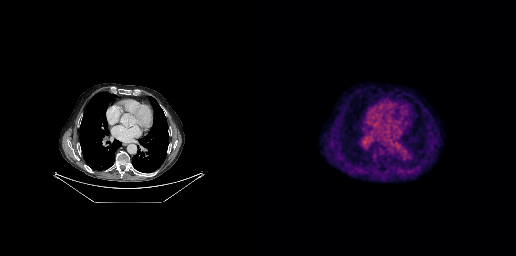
Two-panel axial: CT | PSMA PET, 18F-PSMA tracer. Slice position z = -461 mm. This slice has no annotated PSMA-avid lesion.